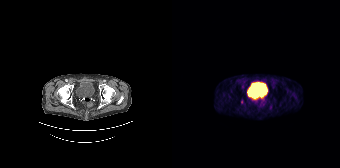
{"modality":"PSMA PET/CT","view":"axial","tracer":"[68Ga]Ga-PSMA-11","image_size":[340,168],"boxes_on":"pet_panel","coord_format":"x0,y0,x1,y1","partial":true,"lesion_bboxes":[],"small_foci_centers":[[241,101]]}